- Two-panel axial: CT | PSMA PET, 18F tracer
- acquired on Siemens Biograph mCT Flow 20
- slice position z = -1426 mm
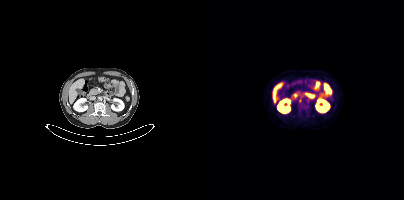
Findings: No tumor lesions annotated on this slice.